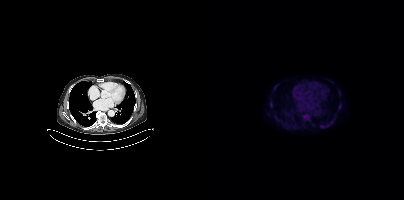
- Left: CT. Right: PSMA PET, same axial level, 18F-PSMA tracer
Findings: Coordinates are pixels of the whole 404×200 image, on the PET (right) panel. PSMA-avid tumor lesion bounding box (x1, y1, x2, y2): x1=270 y1=102 x2=272 y2=106. Small PSMA-avid focus (2 to 4 PET voxels across) near (center x, center y): (305, 116).